Paired axial CT (left) and PSMA PET (right), [68Ga]Ga-PSMA-11 tracer.
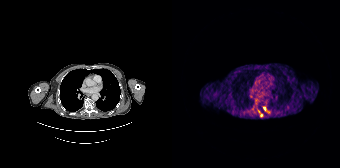
Coordinates are pixels of the whole 340×168 image, on the PET (right) panel. (showing 2 of 3 foci) Small PSMA-avid foci (2 to 4 PET voxels across) near (center x, center y): (264, 108), (261, 115).